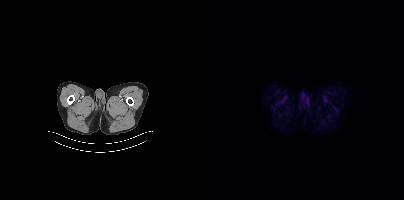
No tumor lesions annotated on this slice. Two-panel axial: CT | PSMA PET, 18F tracer. Slice 35 of 425.